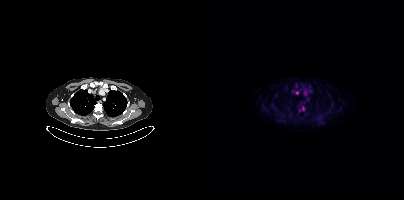
Coordinates are pixels of the whole 404×200 image, on the PET (right) panel. PSMA-avid tumor lesion bounding boxes:
| # | x0 | y0 | x1 | y1 |
|---|---|---|---|---|
| 1 | 302 | 106 | 304 | 110 |
Small PSMA-avid foci (2 to 4 PET voxels across) near (center x, center y): (297, 93); (299, 110).
Left: CT. Right: PSMA PET, same axial level, [18F]PSMA-1007 tracer. Slice 333 of 431. PET matrix 200×200, 4.1 mm in-plane voxel size.